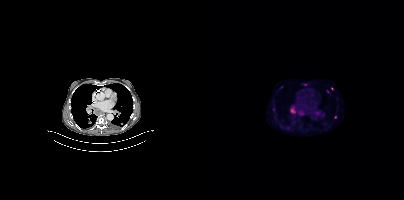
Coordinates are pixels of the whole 404×200 image, on the PET (right) panel. PSMA-avid tumor lesion bounding boxes (partial; 2 more foci not listed):
| # | x0 | y0 | x1 | y1 |
|---|---|---|---|---|
| 1 | 290 | 107 | 295 | 113 |
| 2 | 314 | 111 | 320 | 115 |
| 3 | 299 | 111 | 303 | 115 |
Small PSMA-avid foci (2 to 4 PET voxels across) near (center x, center y): (328, 91); (281, 87); (331, 88); (273, 108).
Paired axial CT (left) and PSMA PET (right), 18F-PSMA tracer. Acquired on Siemens Biograph mCT Flow 20. PET matrix 200×200, 4.1 mm in-plane voxel size.